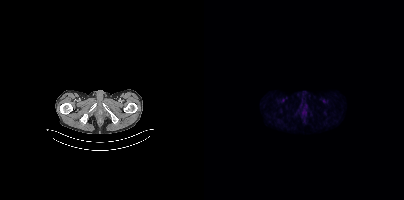
Technique: Two-panel axial: CT | PSMA PET, 18F-PSMA tracer. PET matrix 200×200, 4.1 mm in-plane voxel size.
Findings: Negative for PSMA-avid disease on this slice.